- Paired axial CT (left) and PSMA PET (right), [18F]PSMA-1007 tracer
- slice 233 of 377
- PET matrix 200×200, 4.1 mm in-plane voxel size
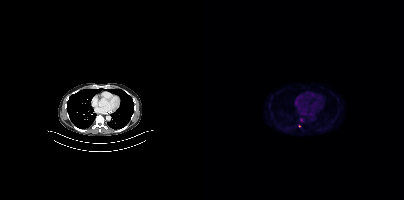
Findings: Coordinates are pixels of the whole 404×200 image, on the PET (right) panel. Small PSMA-avid foci (2 to 4 PET voxels across) near (center x, center y): (299, 126) (301, 119).